modality: PSMA PET/CT | tracer: [18F]PSMA-1007 | view: axial
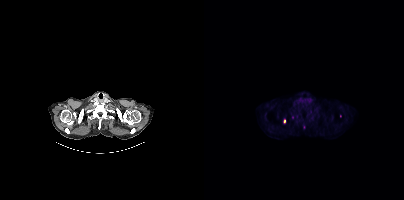
Coordinates are pixels of the whole 404×200 image, on the PET (right) panel. Small PSMA-avid foci (2 to 4 PET voxels across) near (center x, center y): (284, 121) / (304, 127) / (340, 115).